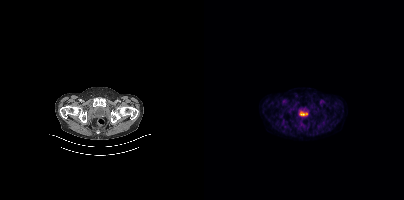
Technique: Paired axial CT (left) and PSMA PET (right), 18F tracer. slice position z = -982 mm.
Findings: Negative for PSMA-avid disease on this slice.